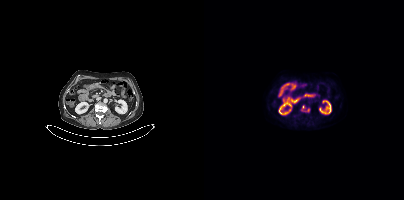
modality: PSMA PET/CT | tracer: 18F | view: axial
Only PSMA-avid lesion pieces thinner than 2 PET voxels on this slice (not listed).